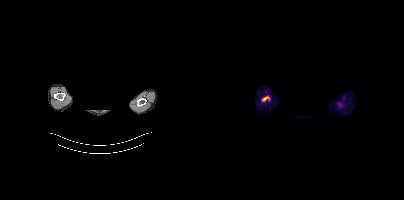
No PSMA-avid tumor lesions on this slice. A rectangular block over the head has been blanked out for de-identification. Two-panel axial: CT | PSMA PET, [18F]PSMA-1007 tracer.